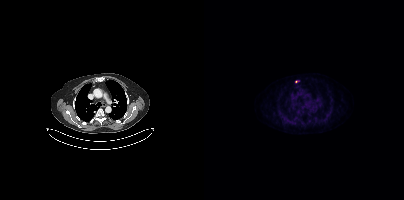
Two-panel axial: CT | PSMA PET, [18F]PSMA-1007 tracer. Acquired on Siemens Biograph mCT Flow 20. PET matrix 200×200, 4.1 mm in-plane voxel size. Coordinates are pixels of the whole 404×200 image, on the PET (right) panel. Small PSMA-avid focus (2 to 4 PET voxels across) near (center x, center y): (296, 81).